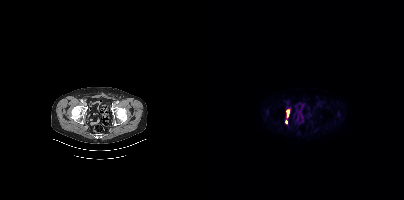
Paired axial CT (left) and PSMA PET (right), 18F-PSMA tracer. Slice 85 of 405. PET matrix 200×200, 4.1 mm in-plane voxel size.
Coordinates are pixels of the whole 404×200 image, on the PET (right) panel. PSMA-avid tumor lesion bounding boxes (partial; 1 more focus not listed):
| # | x0 | y0 | x1 | y1 |
|---|---|---|---|---|
| 1 | 287 | 110 | 289 | 116 |
Small PSMA-avid focus (2 to 4 PET voxels across) near (center x, center y): (286, 122).